Left: CT. Right: PSMA PET, same axial level, 18F tracer.
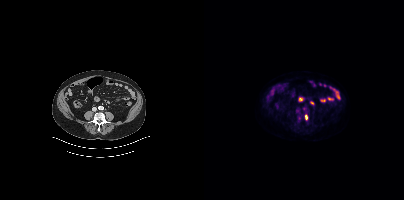
Coordinates are pixels of the whole 404×200 image, on the PET (right) panel. PSMA-avid tumor lesion bounding box (x0,y0,x1,y1): [305,115,307,119].